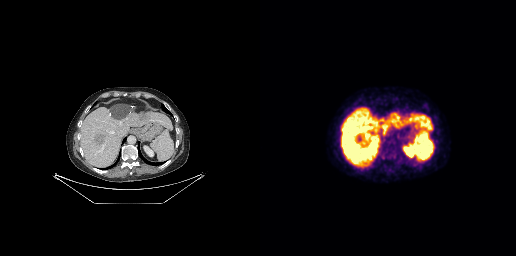
No tumor lesions annotated on this slice.